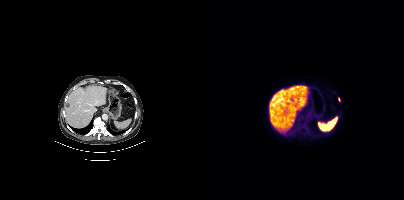
Technique: Paired axial CT (left) and PSMA PET (right), 18F tracer.
Findings: Coordinates are pixels of the whole 404×200 image, on the PET (right) panel. Small PSMA-avid focus (2 to 4 PET voxels across) near (center x, center y): (339, 99).